modality: PSMA PET/CT | tracer: 18F-PSMA | view: axial
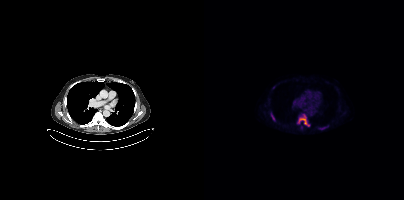
Coordinates are pixels of the whole 404×200 image, on the PET (right) panel. PSMA-avid tumor lesion bounding boxes (x0, y0)-(x1, y1): (297, 114)-(309, 126) | (318, 125)-(328, 130) | (271, 112)-(275, 120).